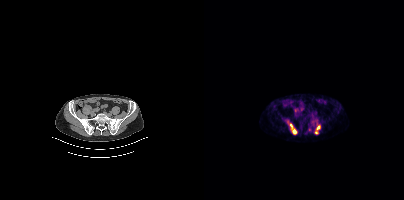
Findings: Coordinates are pixels of the whole 404×200 image, on the PET (right) panel. PSMA-avid tumor lesion bounding boxes (x0, y0)-(x1, y1): (290, 123)-(297, 134) | (315, 125)-(320, 134).
- Paired axial CT (left) and PSMA PET (right), 68Ga-PSMA tracer
- slice position z = -947 mm